- Left: CT. Right: PSMA PET, same axial level, 18F tracer
- PET matrix 200×200, 4.1 mm in-plane voxel size
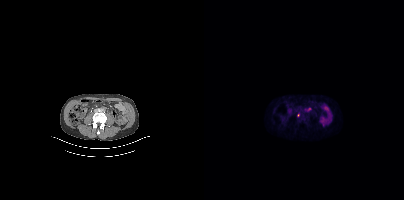
Findings: Coordinates are pixels of the whole 404×200 image, on the PET (right) panel. (showing 1 of 2 foci) PSMA-avid tumor lesion bounding box (x0, y0)-(x1, y1): (305, 107)-(311, 111).